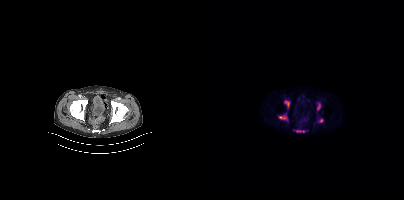
Findings: Coordinates are pixels of the whole 404×200 image, on the PET (right) panel. PSMA-avid tumor lesion bounding boxes (x1, y1, x2, y2): x1=279 y1=116 x2=287 y2=119 / x1=284 y1=101 x2=289 y2=107 / x1=317 y1=103 x2=320 y2=109 / x1=318 y1=119 x2=322 y2=122. Small PSMA-avid foci (2 to 4 PET voxels across) near (center x, center y): (298, 130) / (303, 131).
Technique: Two-panel axial: CT | PSMA PET, [18F]PSMA-1007 tracer.